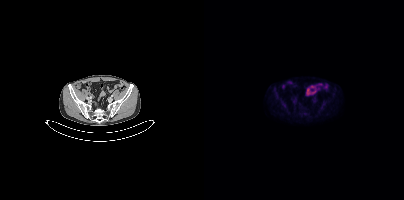
No PSMA-avid tumor lesions on this slice.